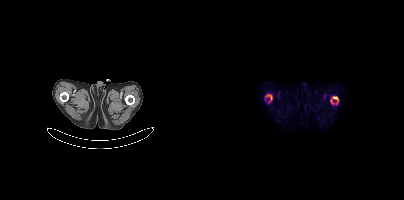
Coordinates are pixels of the whole 404×200 image, on the PET (right) panel. PSMA-avid tumor lesion bounding boxes (x0,y0,x1,y1): [266,94,272,100], [333,96,338,101], [331,99,332,103].